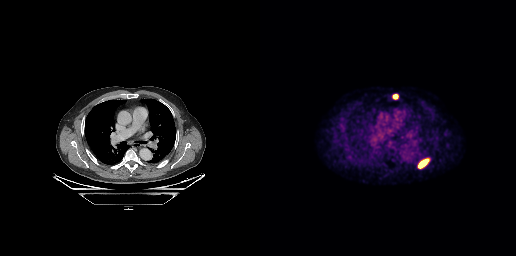
Coordinates are pixels of the whole 516×256 image, on the PET (right) panel. PSMA-avid tumor lesion bounding boxes (x0, y0)-(x1, y1): (418, 158)-(429, 168) | (392, 94)-(398, 99).